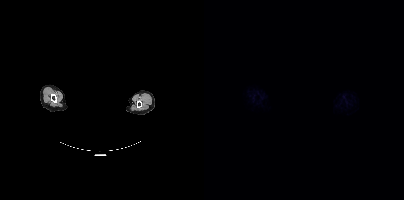
{"modality":"PSMA PET/CT","view":"axial","tracer":"18F","image_size":[404,200],"boxes_on":"pet_panel","coord_format":"x0,y0,x1,y1","psma_avid_lesions":false,"redaction":"head region blacked out before release"}